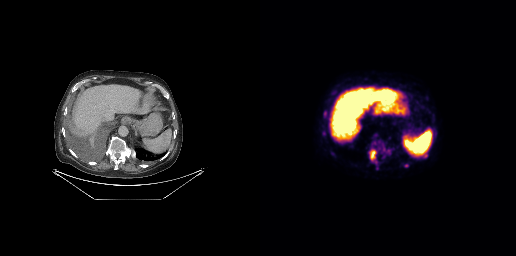
Two-panel axial: CT | PSMA PET, 18F-PSMA tracer.
Coordinates are pixels of the whole 516×256 image, on the PET (right) panel. PSMA-avid tumor lesion bounding boxes:
| # | x0 | y0 | x1 | y1 |
|---|---|---|---|---|
| 1 | 369 | 149 | 376 | 160 |
| 2 | 324 | 111 | 326 | 116 |
Small PSMA-avid foci (2 to 4 PET voxels across) near (center x, center y): (324, 133); (406, 165).